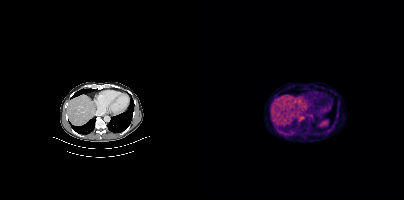
Coordinates are pixels of the whole 404×200 image, on the PET (right) panel. PSMA-avid tumor lesion bounding box (x1, y1, x2, y2): x1=297 y1=114 x2=305 y2=122.